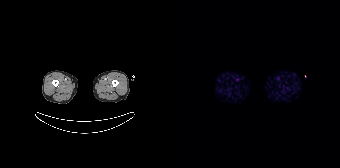
{"modality":"PSMA PET/CT","view":"axial","tracer":"68Ga-PSMA","image_size":[340,168],"boxes_on":"pet_panel","coord_format":"x0,y0,x1,y1","psma_avid_lesions":false}